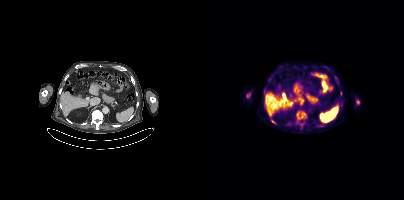
modality: PSMA PET/CT | tracer: 18F | view: axial
Coordinates are pixels of the whole 404×200 image, on the PET (right) panel. PSMA-avid tumor lesion bounding boxes (x0,y0,x1,y1): [297,112,305,117]; [246,93,250,97]; [356,100,359,104]; [340,91,341,95]. Small PSMA-avid focus (2 to 4 PET voxels across) near (center x, center y): (274, 122).